Two-panel axial: CT | PSMA PET, 18F tracer. Acquired on GE Discovery 690.
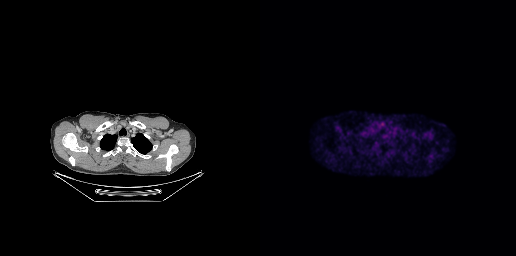
No tumor lesions annotated on this slice.